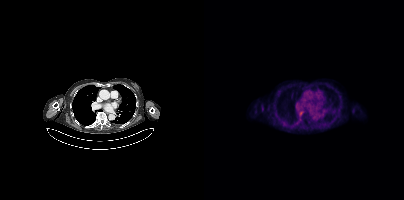
{"modality":"PSMA PET/CT","view":"axial","tracer":"18F","image_size":[404,200],"boxes_on":"pet_panel","coord_format":"x0,y0,x1,y1","psma_avid_lesions":false}